Paired axial CT (left) and PSMA PET (right), 18F tracer. Acquired on Siemens Biograph mCT Flow 20. Slice 190 of 435. PET matrix 200×200, 4.1 mm in-plane voxel size.
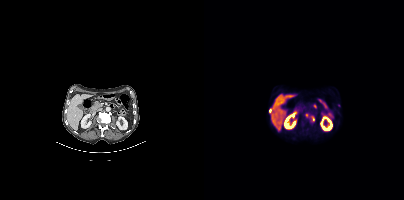
Coordinates are pixels of the whole 404×200 image, on the PET (right) panel. (showing 4 of 5 foci) PSMA-avid tumor lesion bounding box (x0,y0,x1,y1): [311,116,314,121]. Small PSMA-avid foci (2 to 4 PET voxels across) near (center x, center y): (306, 115) (339, 105) (269, 111).